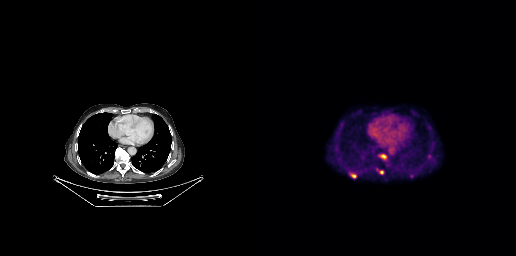
Coordinates are pixels of the whole 516×256 image, on the PET (right) panel. PSMA-avid tumor lesion bounding boxes (x0, y0)-(x1, y1): (349, 173)-(356, 178) | (377, 169)-(383, 174). Small PSMA-avid focus (2 to 4 PET voxels across) near (center x, center y): (429, 156).